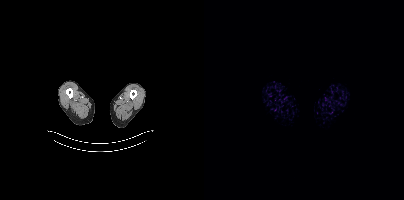
No PSMA-avid tumor lesions on this slice.